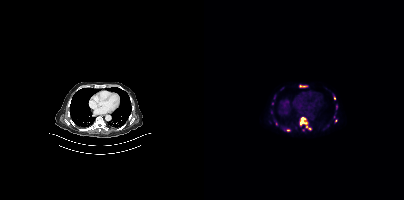
Two-panel axial: CT | PSMA PET, 18F tracer. Coordinates are pixels of the whole 404×200 image, on the PET (right) panel. (showing 5 of 7 foci) PSMA-avid tumor lesion bounding box (x0,y0,x1,y1): [300,117,307,124]. Small PSMA-avid foci (2 to 4 PET voxels across) near (center x, center y): (334, 98); (272, 103); (306, 126); (335, 120).